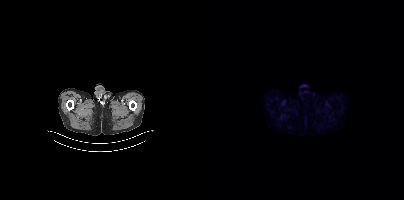
Two-panel axial: CT | PSMA PET, 18F tracer. No tumor lesions annotated on this slice.